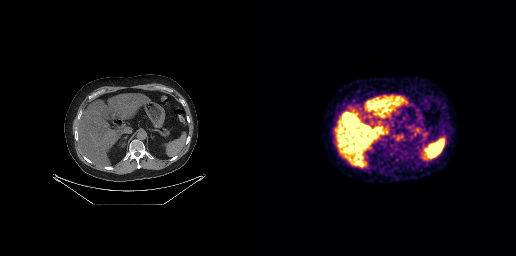
No tumor lesions annotated on this slice.
modality: PSMA PET/CT | tracer: 18F | view: axial | PET matrix: 256×256